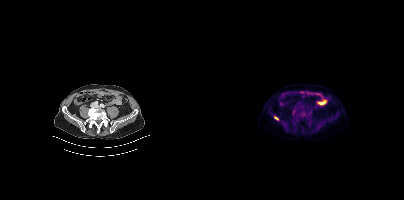
Coordinates are pixels of the whole 404×200 image, on the PET (right) panel. PSMA-avid tumor lesion bounding box (x0,y0,x1,y1): [274,116,278,120]. Small PSMA-avid focus (2 to 4 PET voxels across) near (center x, center y): (293, 111). Paired axial CT (left) and PSMA PET (right), [18F]PSMA-1007 tracer.